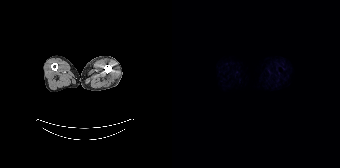
- Two-panel axial: CT | PSMA PET, 18F-PSMA tracer
- acquired on Siemens Biograph 64-4R TruePoint
- PET matrix 168×168, 4.1 mm in-plane voxel size
Findings: No tumor lesions annotated on this slice.